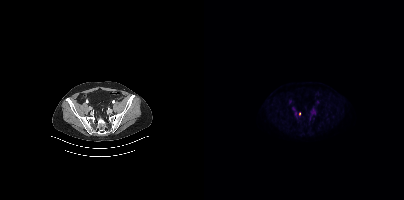
Coordinates are pixels of the whole 404×200 image, on the PET (right) panel. Small PSMA-avid focus (2 to 4 PET voxels across) near (center x, center y): (299, 113). Left: CT. Right: PSMA PET, same axial level, 18F tracer. PET matrix 200×200, 4.1 mm in-plane voxel size.